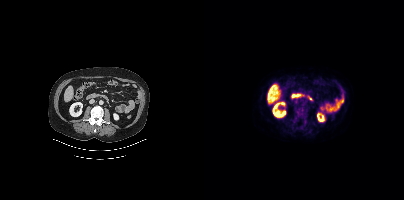
{"modality":"PSMA PET/CT","view":"axial","tracer":"[18F]PSMA-1007","image_size":[404,200],"boxes_on":"pet_panel","coord_format":"x0,y0,x1,y1","psma_avid_lesions":false}